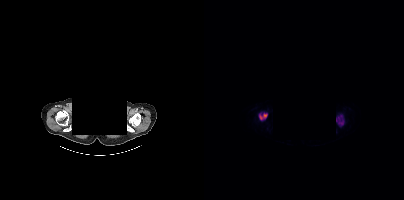
Technique: Left: CT. Right: PSMA PET, same axial level, 18F-PSMA tracer. slice 464 of 508. PET matrix 200×200, 4.1 mm in-plane voxel size.
Note: De-identified by setting a box covering the face to black before release.
Findings: Coordinates are pixels of the whole 404×200 image, on the PET (right) panel. PSMA-avid tumor lesion bounding boxes (x1, y1, x2, y2): x1=336 y1=115 x2=343 y2=125 | x1=259 y1=113 x2=267 y2=120.